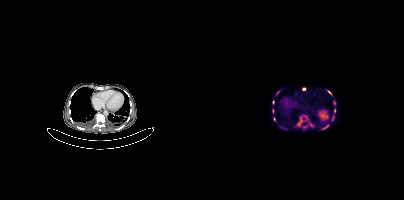
Two-panel axial: CT | PSMA PET, 68Ga tracer. Slice position z = -745 mm. PET matrix 200×200, 4.1 mm in-plane voxel size. Coordinates are pixels of the whole 404×200 image, on the PET (right) panel. (showing 10 of 12 foci) PSMA-avid tumor lesion bounding boxes (x0, y0)-(x1, y1): (327, 90)-(331, 94) / (323, 125)-(328, 129) / (332, 116)-(334, 120). Small PSMA-avid foci (2 to 4 PET voxels across) near (center x, center y): (304, 89) / (277, 92) / (334, 102) / (334, 110) / (274, 118) / (272, 110) / (298, 123).